Paired axial CT (left) and PSMA PET (right), 18F tracer.
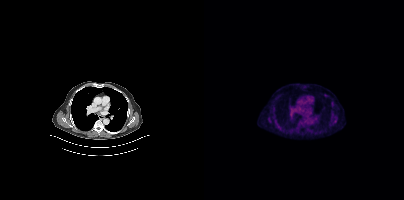
No tumor lesions annotated on this slice.